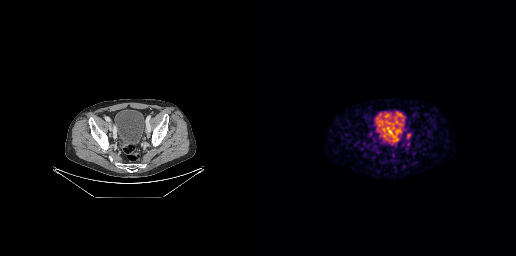
{"modality":"PSMA PET/CT","view":"axial","tracer":"68Ga","image_size":[516,256],"boxes_on":"pet_panel","coord_format":"x0,y0,x1,y1","lesion_bboxes":[[406,133,411,139]]}